An anonymization step blacked out a rectangle over the head in this scan.
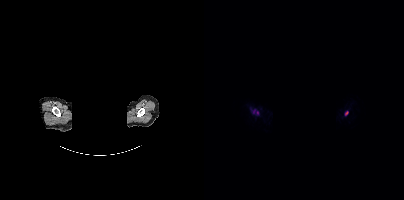
Coordinates are pixels of the whole 404×200 image, on the PET (right) panel. PSMA-avid tumor lesion bounding boxes (x0,y0,x1,y1): [253,109,258,114] [345,111,348,115].